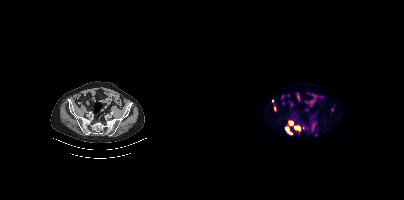
{"modality":"PSMA PET/CT","view":"axial","tracer":"[18F]PSMA-1007","image_size":[404,200],"boxes_on":"pet_panel","coord_format":"x0,y0,x1,y1","partial":true,"lesion_bboxes":[[285,127,292,134],[294,126,300,130],[289,121,293,125]],"small_foci_centers":[[274,108],[272,100]]}